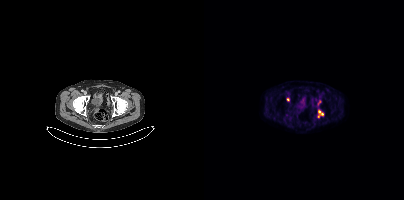
{"image_size":[404,200],"boxes_on":"pet_panel","coord_format":"x0,y0,x1,y1","lesion_bboxes":[[318,110,323,117]],"small_foci_centers":[[287,99],[319,102]],"modality":"PSMA PET/CT","view":"axial","tracer":"[18F]PSMA-1007"}